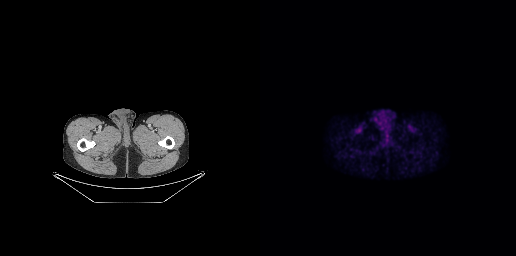
This slice has no annotated PSMA-avid lesion. Left: CT. Right: PSMA PET, same axial level, 18F tracer. Slice 34 of 263.